Paired axial CT (left) and PSMA PET (right), 18F tracer.
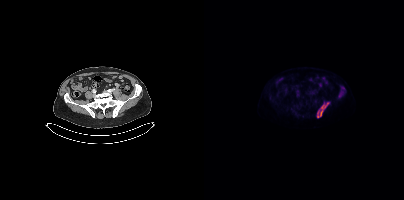
Coordinates are pixels of the whole 404×200 image, on the PET (right) panel. PSMA-avid tumor lesion bounding boxes:
| # | x0 | y0 | x1 | y1 |
|---|---|---|---|---|
| 1 | 316 | 102 | 329 | 118 |
| 2 | 339 | 91 | 343 | 96 |